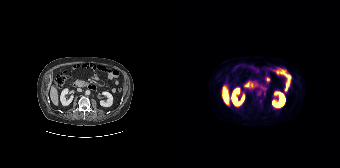
- Paired axial CT (left) and PSMA PET (right), [18F]PSMA-1007 tracer
- slice 94 of 195
Findings: Coordinates are pixels of the whole 340×168 image, on the PET (right) panel. Small PSMA-avid focus (2 to 4 PET voxels across) near (center x, center y): (260, 100).